Technique: Paired axial CT (left) and PSMA PET (right), 68Ga-PSMA tracer. PET matrix 168×168, 4.1 mm in-plane voxel size.
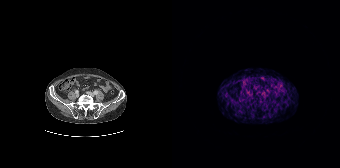
Findings: No PSMA-avid tumor lesions on this slice.